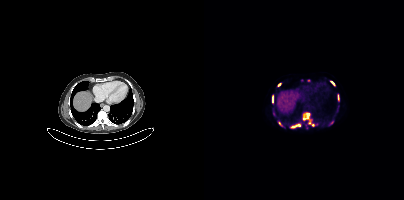
Findings: Coordinates are pixels of the whole 404×200 image, on the PET (right) panel. (showing 10 of 11 foci) PSMA-avid tumor lesion bounding boxes (x1, y1, x2, y2): x1=303 y1=112 x2=313 y2=125 / x1=272 y1=95 x2=273 y2=102 / x1=330 y1=81 x2=335 y2=85 / x1=337 y1=94 x2=339 y2=100. Small PSMA-avid foci (2 to 4 PET voxels across) near (center x, center y): (292, 127) / (279, 84) / (306, 127) / (308, 80) / (279, 123) / (331, 122).
Technique: Two-panel axial: CT | PSMA PET, [18F]PSMA-1007 tracer. slice 255 of 407.